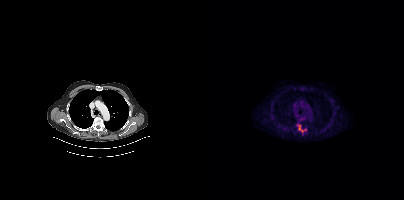
Paired axial CT (left) and PSMA PET (right), 18F-PSMA tracer. Slice position z = -1050 mm. PET matrix 200×200, 4.1 mm in-plane voxel size.
Coordinates are pixels of the whole 404×200 image, on the PET (right) panel. PSMA-avid tumor lesion bounding boxes (partial; 1 more focus not listed):
| # | x0 | y0 | x1 | y1 |
|---|---|---|---|---|
| 1 | 298 | 125 | 303 | 131 |